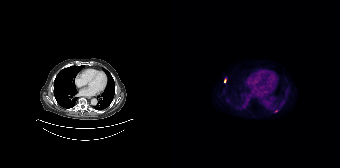
modality: PSMA PET/CT | tracer: 18F-PSMA | view: axial
Coordinates are pixels of the whole 340×168 image, on the PET (right) panel. Small PSMA-avid focus (2 to 4 PET voxels across) near (center x, center y): (224, 80).